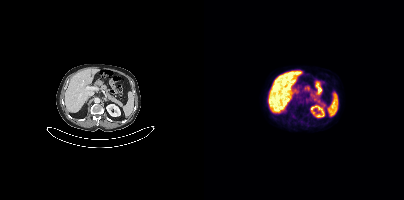
Coordinates are pixels of the whole 404×200 image, on the PET (right) panel. Small PSMA-avid focus (2 to 4 PET voxels across) near (center x, center y): (307, 100).